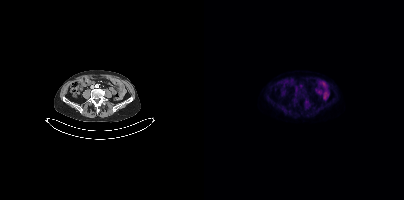
{"image_size":[404,200],"boxes_on":"pet_panel","coord_format":"x0,y0,x1,y1","psma_avid_lesions":false,"modality":"PSMA PET/CT","view":"axial","tracer":"[18F]PSMA-1007"}